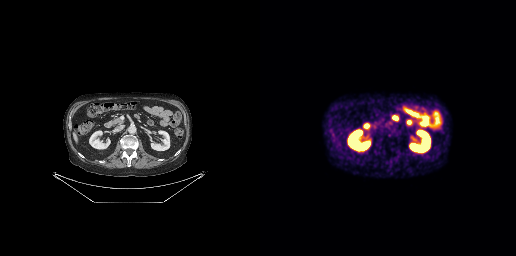
Negative for PSMA-avid disease on this slice.